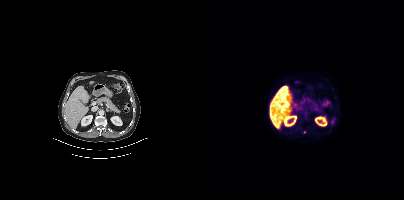
Coordinates are pixels of the whole 404×200 image, on the PET (right) panel. Small PSMA-avid focus (2 to 4 PET voxels across) near (center x, center y): (304, 132). Two-panel axial: CT | PSMA PET, [18F]PSMA-1007 tracer.